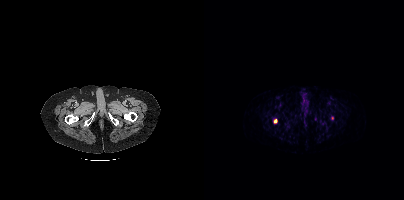
- Left: CT. Right: PSMA PET, same axial level, [68Ga]Ga-PSMA-11 tracer
- slice position z = 245 mm
- PET matrix 200×200, 4.1 mm in-plane voxel size
Findings: Coordinates are pixels of the whole 404×200 image, on the PET (right) panel. PSMA-avid tumor lesion bounding box (x0,y0,x1,y1): [274,119,277,123].